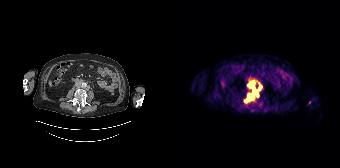
Coordinates are pixels of the whole 340×168 image, on the PET (right) panel. PSMA-avid tumor lesion bounding boxes (x0, y0)-(x1, y1): (250, 81)-(261, 96); (244, 93)-(254, 102).